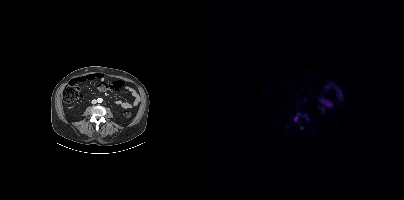
Two-panel axial: CT | PSMA PET, 18F-PSMA tracer. Acquired on Siemens Biograph mCT Flow 20. Slice position z = -1469 mm. PET matrix 200×200, 4.1 mm in-plane voxel size.
Coordinates are pixels of the whole 404×200 image, on the PET (right) panel. PSMA-avid tumor lesion bounding boxes (partial; 1 more focus not listed):
| # | x0 | y0 | x1 | y1 |
|---|---|---|---|---|
| 1 | 295 | 114 | 298 | 121 |
Small PSMA-avid focus (2 to 4 PET voxels across) near (center x, center y): (301, 127).